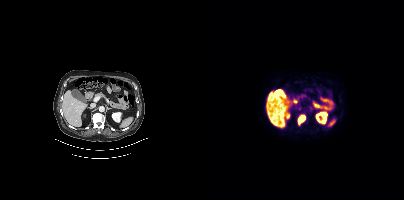
Technique: Left: CT. Right: PSMA PET, same axial level, 18F tracer. PET matrix 200×200, 4.1 mm in-plane voxel size.
Findings: Coordinates are pixels of the whole 404×200 image, on the PET (right) panel. PSMA-avid tumor lesion bounding box (x0, y0)-(x1, y1): (298, 115)-(305, 125).